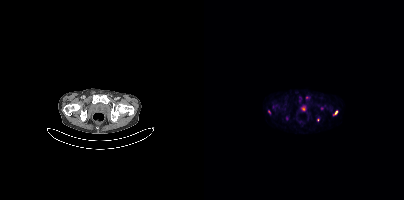
Technique: Left: CT. Right: PSMA PET, same axial level, [68Ga]Ga-PSMA-11 tracer. slice position z = -1127 mm.
Findings: Coordinates are pixels of the whole 404×200 image, on the PET (right) panel. (showing 2 of 4 foci) Small PSMA-avid foci (2 to 4 PET voxels across) near (center x, center y): (336, 112); (306, 97).